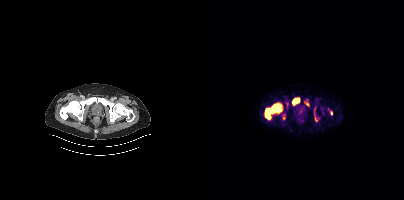
- Two-panel axial: CT | PSMA PET, 18F-PSMA tracer
- acquired on Siemens Biograph mCT Flow 20
- slice 61 of 444
Findings: Coordinates are pixels of the whole 404×200 image, on the PET (right) panel. PSMA-avid tumor lesion bounding boxes (x0,y0,x1,y1): [265,104,281,119] [293,98,299,104]. Small PSMA-avid foci (2 to 4 PET voxels across) near (center x, center y): (331, 113) (307, 104) (283, 118).